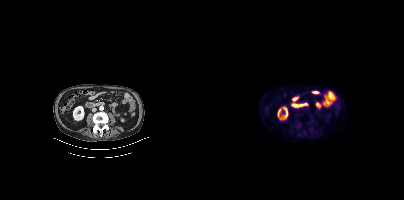
This slice has no annotated PSMA-avid lesion.
modality: PSMA PET/CT | tracer: 18F | view: axial | PET matrix: 200×200